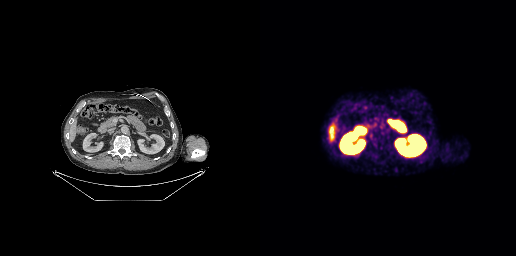
{"image_size":[516,256],"boxes_on":"pet_panel","coord_format":"x0,y0,x1,y1","lesion_bboxes":[],"small_foci_centers":[[370,134]],"modality":"PSMA PET/CT","view":"axial","tracer":"68Ga"}